modality: PSMA PET/CT | tracer: 18F-PSMA | view: axial
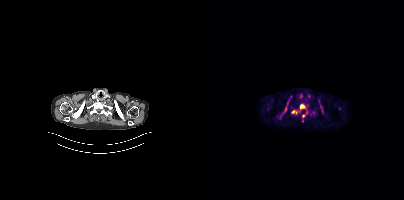
Coordinates are pixels of the whole 404×200 image, on the PET (right) panel. PSMA-avid tumor lesion bounding boxes (x0, y0)-(x1, y1): (291, 103)-(307, 118); (278, 106)-(287, 119); (320, 104)-(323, 113). Small PSMA-avid focus (2 to 4 PET voxels across) near (center x, center y): (302, 120).